Left: CT. Right: PSMA PET, same axial level, 68Ga-PSMA tracer. Slice 58 of 263. PET matrix 256×256, 2.7 mm in-plane voxel size.
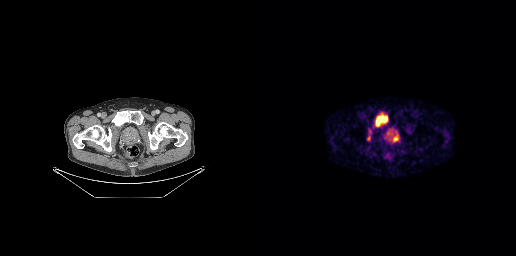
Coordinates are pixels of the whole 516×256 image, on the PET (right) panel. PSMA-avid tumor lesion bounding boxes (x0, y0)-(x1, y1): (386, 128)-(398, 142) | (375, 113)-(387, 126) | (367, 133)-(370, 140).